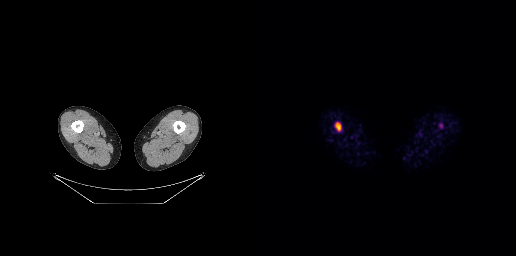
- Left: CT. Right: PSMA PET, same axial level, 18F tracer
- slice position z = -966 mm
- PET matrix 256×256, 2.7 mm in-plane voxel size
Findings: Coordinates are pixels of the whole 516×256 image, on the PET (right) panel. PSMA-avid tumor lesion bounding box (x1, y1, x2, y2): x1=334 y1=122 x2=341 y2=131.